- Left: CT. Right: PSMA PET, same axial level, 68Ga tracer
- acquired on Siemens Biograph mCT Flow 20
- slice 64 of 409
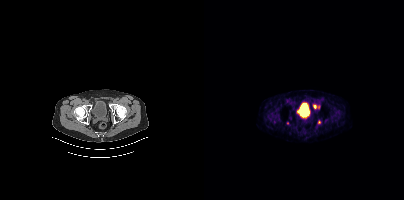
Findings: Coordinates are pixels of the whole 404×200 image, on the PET (right) panel. Small PSMA-avid foci (2 to 4 PET voxels across) near (center x, center y): (314, 106) (319, 122) (287, 123).